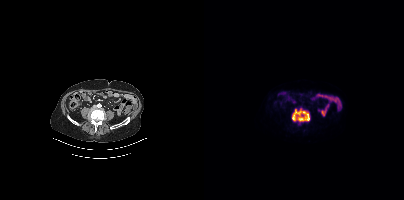
Coordinates are pixels of the whole 404×200 image, on the PET (right) panel. PSMA-avid tumor lesion bounding box (x0,y0,x1,y1): [291,108,310,124].